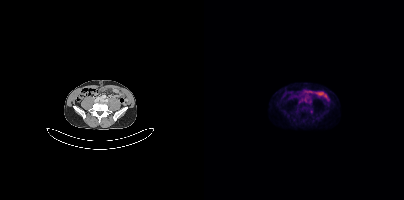
Paired axial CT (left) and PSMA PET (right), [18F]PSMA-1007 tracer. Slice 135 of 417. Coordinates are pixels of the whole 404×200 image, on the PET (right) panel. PSMA-avid tumor lesion bounding box (x1, y1, x2, y2): x1=309 y1=109 x2=313 y2=113.